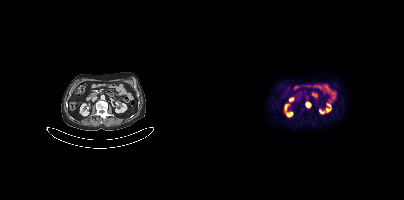
{"modality":"PSMA PET/CT","view":"axial","tracer":"[18F]PSMA-1007","image_size":[404,200],"boxes_on":"pet_panel","coord_format":"x0,y0,x1,y1","lesion_bboxes":[[306,103,310,107]]}